Technique: Paired axial CT (left) and PSMA PET (right), [18F]PSMA-1007 tracer. PET matrix 200×200, 4.1 mm in-plane voxel size.
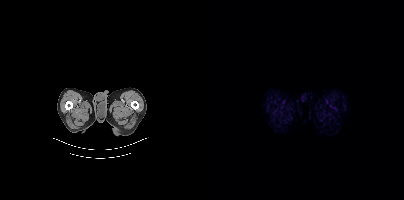
Findings: No PSMA-avid tumor lesions on this slice.